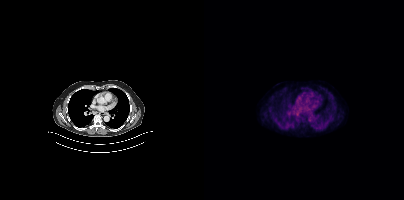
Coordinates are pixels of the whole 404×200 image, on the PET (right) panel. Small PSMA-avid focus (2 to 4 PET voxels across) near (center x, center y): (293, 125).